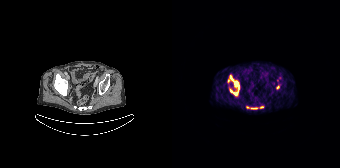
modality: PSMA PET/CT | tracer: 68Ga-PSMA | view: axial
Coordinates are pixels of the whole 340×168 image, on the PET (right) panel. (showing 3 of 7 foci) PSMA-avid tumor lesion bounding boxes (x0,y0,x1,y1): [230,75,239,95] [250,107,257,109]. Small PSMA-avid focus (2 to 4 PET voxels across) near (center x, center y): (278, 87).